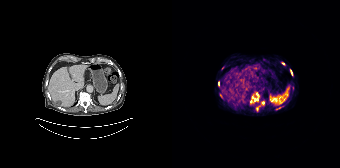
Findings: Coordinates are pixels of the whole 340×168 image, on the PET (right) panel. (showing 4 of 7 foci) PSMA-avid tumor lesion bounding box (x0, y0)-(x1, y1): (291, 70)-(292, 74). Small PSMA-avid foci (2 to 4 PET voxels across) near (center x, center y): (262, 102) / (257, 110) / (283, 63).
- Paired axial CT (left) and PSMA PET (right), 68Ga-PSMA tracer
- acquired on Siemens Biograph 64-4R TruePoint
- slice 92 of 165
- PET matrix 168×168, 4.1 mm in-plane voxel size